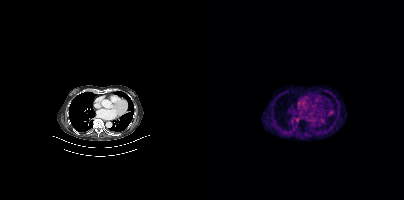
Findings: Negative for PSMA-avid disease on this slice.
- Paired axial CT (left) and PSMA PET (right), [68Ga]Ga-PSMA-11 tracer
- slice position z = -656 mm
- PET matrix 200×200, 4.1 mm in-plane voxel size